Left: CT. Right: PSMA PET, same axial level, 18F-PSMA tracer. Acquired on Siemens Biograph mCT Flow 20.
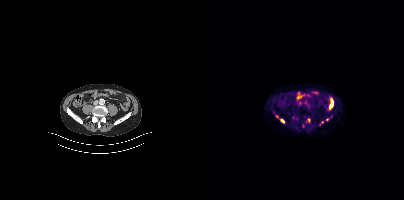
Coordinates are pixels of the whole 404×200 image, on the PET (right) panel. (showing 2 of 4 foci) Small PSMA-avid foci (2 to 4 PET voxels across) near (center x, center y): (282, 120); (308, 120).